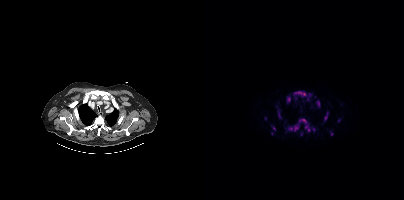
{"modality":"PSMA PET/CT","view":"axial","tracer":"18F","image_size":[404,200],"boxes_on":"pet_panel","coord_format":"x0,y0,x1,y1","partial":true,"lesion_bboxes":[[287,118,310,131],[294,91,306,96],[324,112,328,120],[287,97,290,102],[317,101,319,106],[271,126,275,130]],"small_foci_centers":[[332,133],[307,99],[265,118],[338,120],[309,94],[295,97]]}